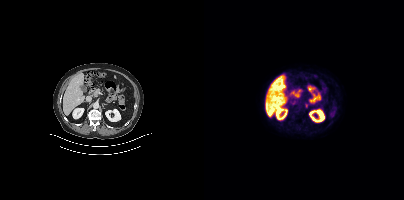
Technique: Paired axial CT (left) and PSMA PET (right), [18F]PSMA-1007 tracer. PET matrix 200×200, 4.1 mm in-plane voxel size.
Findings: Coordinates are pixels of the whole 404×200 image, on the PET (right) panel. PSMA-avid tumor lesion bounding box (x0,y0,x1,y1): [305,103,309,107].